- Paired axial CT (left) and PSMA PET (right), 18F tracer
- slice position z = -1184 mm
- PET matrix 200×200, 4.1 mm in-plane voxel size
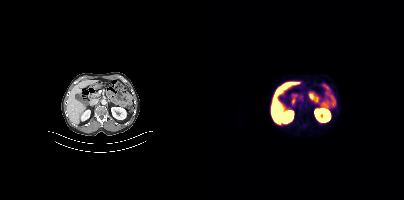
Findings: No PSMA-avid tumor lesions on this slice.